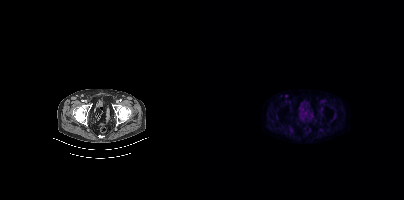
Coordinates are pixels of the whole 404×200 image, on the PET (right) panel. Small PSMA-avid foci (2 to 4 PET voxels across) near (center x, center y): (286, 95) / (321, 109).